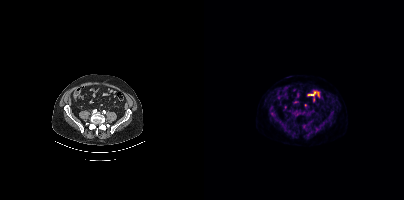
Only PSMA-avid lesion pieces thinner than 2 PET voxels on this slice (not listed).